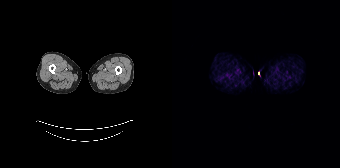
No PSMA-avid tumor lesions on this slice.
modality: PSMA PET/CT | tracer: 68Ga | view: axial